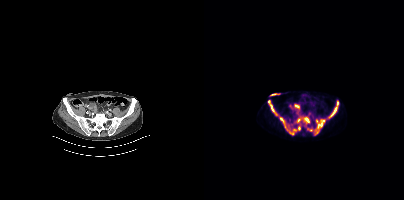
Coordinates are pixels of the whole 404×200 image, on the PET (right) panel. PSMA-avid tumor lesion bounding boxes (partial; 2 more foci not listed):
| # | x0 | y0 | x1 | y1 |
|---|---|---|---|---|
| 1 | 268 | 102 | 295 | 134 |
| 2 | 297 | 117 | 309 | 123 |
| 3 | 329 | 101 | 338 | 117 |
| 4 | 318 | 119 | 325 | 128 |
Small PSMA-avid foci (2 to 4 PET voxels across) near (center x, center y): (299, 128); (311, 129); (316, 121).
Left: CT. Right: PSMA PET, same axial level, 18F tracer. Slice position z = -762 mm. PET matrix 200×200, 4.1 mm in-plane voxel size.